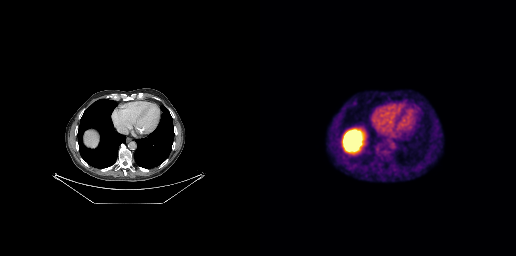
Coordinates are pixels of the whole 516×256 image, on the PET (right) panel. Small PSMA-avid focus (2 to 4 PET voxels across) near (center x, center y): (354, 103).